modality: PSMA PET/CT | tracer: 18F-PSMA | view: axial
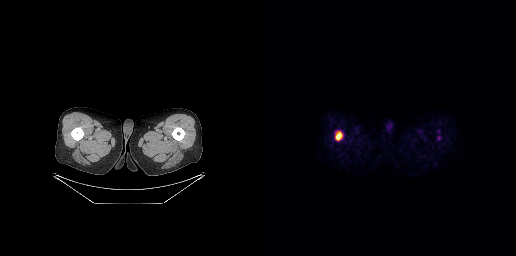
Coordinates are pixels of the whole 516×256 image, on the PET (right) panel. PSMA-avid tumor lesion bounding box (x0,y0,x1,y1): [335,131,342,140].